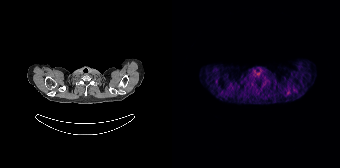
Negative for PSMA-avid disease on this slice. Paired axial CT (left) and PSMA PET (right), [68Ga]Ga-PSMA-11 tracer. Acquired on Siemens Biograph 64-4R TruePoint. Slice position z = -124 mm. PET matrix 168×168, 4.1 mm in-plane voxel size.